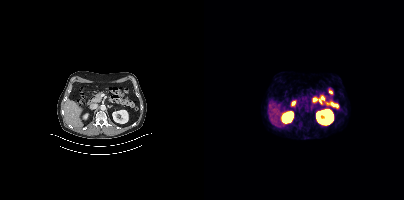
{"modality":"PSMA PET/CT","view":"axial","tracer":"68Ga","image_size":[404,200],"boxes_on":"pet_panel","coord_format":"x0,y0,x1,y1","psma_avid_lesions":false}